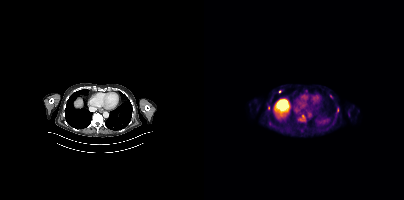
Coordinates are pixels of the whole 404×200 image, on the PET (right) panel. (showing 1 of 2 foci) Small PSMA-avid focus (2 to 4 PET voxels across) near (center x, center y): (279, 91).